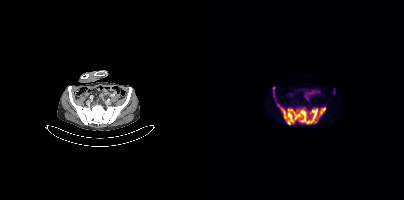
- Paired axial CT (left) and PSMA PET (right), 18F-PSMA tracer
- slice position z = -1398 mm
Findings: Coordinates are pixels of the whole 404×200 image, on the PET (right) panel. (showing 2 of 4 foci) PSMA-avid tumor lesion bounding boxes (x0,y0,x1,y1): [277,103,325,125]; [272,87,275,97].